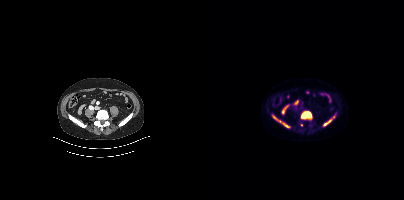
Technique: Left: CT. Right: PSMA PET, same axial level, 18F-PSMA tracer. acquired on Siemens Biograph mCT Flow 20. slice position z = -1387 mm.
Findings: Coordinates are pixels of the whole 404×200 image, on the PET (right) panel. (showing 3 of 4 foci) PSMA-avid tumor lesion bounding boxes (x1, y1, x2, y2): x1=301 y1=111 x2=312 y2=119; x1=272 y1=115 x2=289 y2=127; x1=323 y1=116 x2=334 y2=125.